Technique: Two-panel axial: CT | PSMA PET, [18F]PSMA-1007 tracer. acquired on Siemens Biograph 64-4R TruePoint. PET matrix 168×168, 4.1 mm in-plane voxel size.
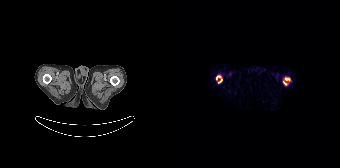
Findings: Coordinates are pixels of the whole 340×168 image, on the PET (right) panel. PSMA-avid tumor lesion bounding boxes (x0,y0,x1,y1): [283,77,290,85], [216,75,222,83].